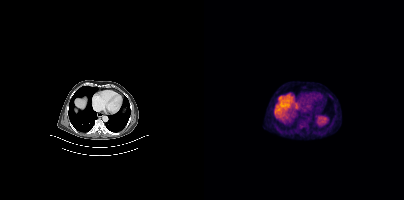
Only PSMA-avid lesion pieces thinner than 2 PET voxels on this slice (not listed).